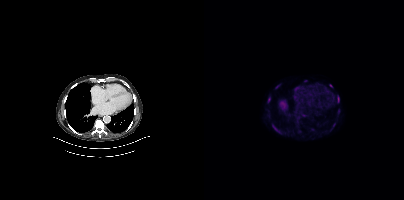
Technique: Paired axial CT (left) and PSMA PET (right), [18F]PSMA-1007 tracer. acquired on Siemens Biograph mCT Flow 20.
Findings: Coordinates are pixels of the whole 404×200 image, on the PET (right) panel. PSMA-avid tumor lesion bounding boxes (x1, y1, x2, y2): x1=272 y1=123 x2=279 y2=131; x1=267 y1=97 x2=270 y2=103; x1=337 y1=95 x2=339 y2=100. Small PSMA-avid foci (2 to 4 PET voxels across) near (center x, center y): (330, 85); (277, 86); (338, 111); (305, 80).